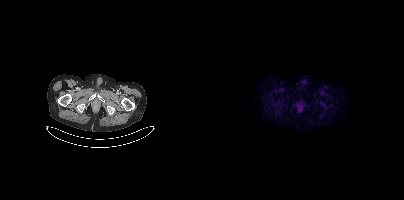
This slice has no annotated PSMA-avid lesion.